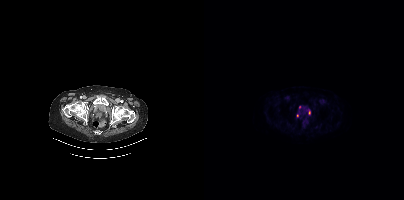
{"modality":"PSMA PET/CT","view":"axial","tracer":"[18F]PSMA-1007","image_size":[404,200],"boxes_on":"pet_panel","coord_format":"x0,y0,x1,y1","lesion_bboxes":[[308,110,310,114]],"small_foci_centers":[[297,115],[299,107]]}